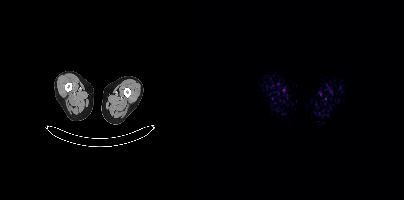
No PSMA-avid tumor lesions on this slice.